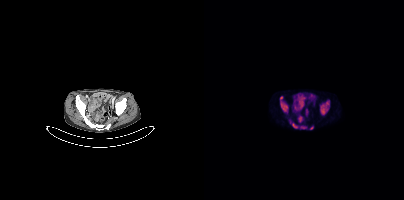
Left: CT. Right: PSMA PET, same axial level, 18F tracer. Slice 79 of 354. Coordinates are pixels of the whole 404×200 image, on the PET (right) panel. (showing 5 of 6 foci) PSMA-avid tumor lesion bounding boxes (x1, y1, x2, y2): x1=320 y1=101 x2=329 y2=114 | x1=280 y1=96 x2=287 y2=111 | x1=292 y1=123 x2=297 y2=128 | x1=300 y1=126 x2=306 y2=128. Small PSMA-avid focus (2 to 4 PET voxels across) near (center x, center y): (311, 128).